Two-panel axial: CT | PSMA PET, 18F tracer.
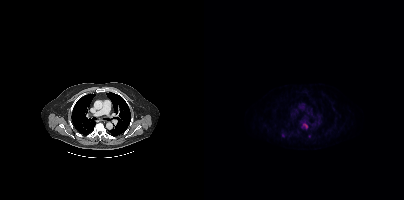
Coordinates are pixels of the whole 404×200 image, on the PET (right) panel. (showing 2 of 3 foci) Small PSMA-avid foci (2 to 4 PET voxels across) near (center x, center y): (283, 134); (309, 136).